- Paired axial CT (left) and PSMA PET (right), [18F]PSMA-1007 tracer
- slice position z = -992 mm
- PET matrix 200×200, 4.1 mm in-plane voxel size
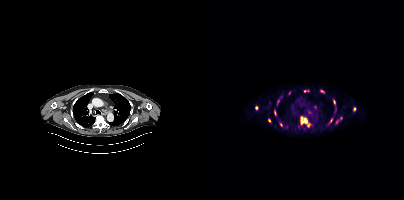
Findings: Coordinates are pixels of the whole 404×200 image, on the PET (right) panel. (showing 15 of 17 foci) PSMA-avid tumor lesion bounding boxes (x1, y1, x2, y2): x1=300 y1=117 x2=311 y2=126; x1=320 y1=90 x2=324 y2=92; x1=277 y1=99 x2=279 y2=105; x1=333 y1=100 x2=335 y2=104; x1=274 y1=111 x2=276 y2=115; x1=329 y1=118 x2=332 y2=123; x1=353 y1=107 x2=354 y2=111. Small PSMA-avid foci (2 to 4 PET voxels across) near (center x, center y): (315, 106); (256, 107); (269, 120); (336, 121); (289, 93); (310, 111); (281, 124); (340, 118).